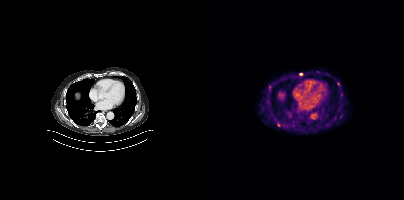
Coordinates are pixels of the whole 404×200 image, on the PET (right) panel. Small PSMA-avid foci (2 to 4 PET voxels across) near (center x, center y): (338, 83) | (301, 74) | (278, 125).